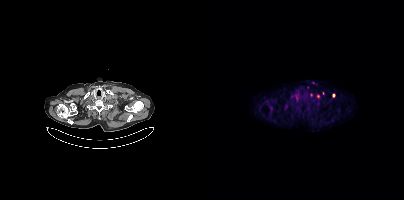
Coordinates are pixels of the whole 404×200 image, on the PET (right) panel. (showing 4 of 6 foci) Small PSMA-avid foci (2 to 4 PET voxels across) near (center x, center y): (311, 94) / (333, 95) / (313, 82) / (318, 96).